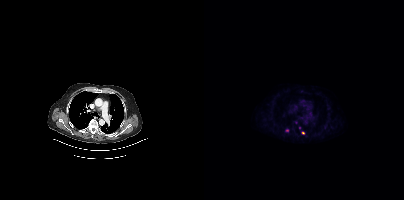
Coordinates are pixels of the whole 404×200 image, on the PET (right) panel. Small PSMA-avid foci (2 to 4 PET voxels across) near (center x, center y): (303, 133); (287, 130).